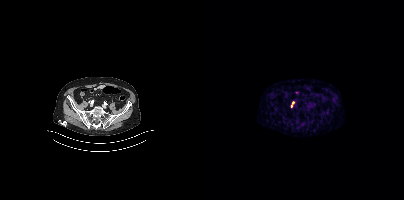
Only PSMA-avid lesion pieces thinner than 2 PET voxels on this slice (not listed).